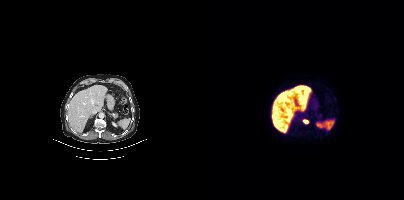
Coordinates are pixels of the whole 404×200 image, on the PET (right) panel. PSMA-avid tumor lesion bounding boxes:
| # | x0 | y0 | x1 | y1 |
|---|---|---|---|---|
| 1 | 304 | 120 | 308 | 123 |
Left: CT. Right: PSMA PET, same axial level, 18F tracer. Slice position z = -1105 mm. PET matrix 200×200, 4.1 mm in-plane voxel size.